Any black rectangle over the head is a privacy mask, not anatomy. Two-panel axial: CT | PSMA PET, 18F tracer. Slice position z = -270 mm.
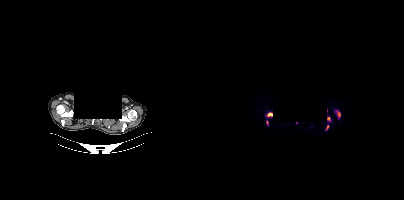
Coordinates are pixels of the whole 404×200 image, on the PET (right) panel. PSMA-avid tumor lesion bounding boxes (x0,y0,x1,y1): [265,112,272,117] [336,109,340,118] [266,120,268,125] [326,125,328,129]. Small PSMA-avid focus (2 to 4 PET voxels across) near (center x, center y): (296, 122).